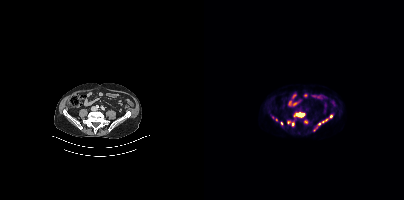
Coordinates are pixels of the whole 404×200 image, on the PET (right) panel. (showing 7 of 10 foci) PSMA-avid tumor lesion bounding boxes (x0,y0,x1,y1): [296,113,304,116]; [327,114,332,119]; [272,116,277,121]. Small PSMA-avid foci (2 to 4 PET voxels across) near (center x, center y): (292, 124); (281, 123); (319, 123); (288, 122).